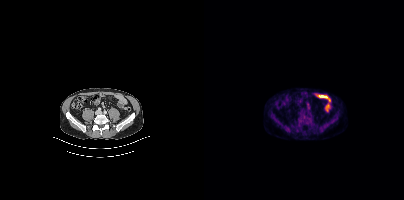
Findings: Coordinates are pixels of the whole 404×200 image, on the PET (right) panel. PSMA-avid tumor lesion bounding box (x0, y0)-(x1, y1): (304, 117)-(310, 123).
Technique: Left: CT. Right: PSMA PET, same axial level, 18F tracer.